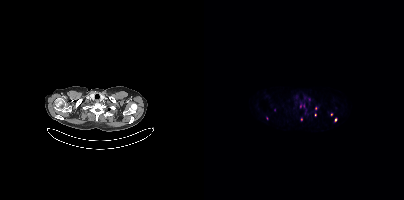
Paired axial CT (left) and PSMA PET (right), 68Ga tracer. Coordinates are pixels of the whole 404×200 image, on the PET (right) panel. (showing 5 of 8 foci) Small PSMA-avid foci (2 to 4 PET voxels across) near (center x, center y): (301, 119), (300, 106), (335, 119), (309, 99), (331, 114).